Left: CT. Right: PSMA PET, same axial level, 18F-PSMA tracer. PET matrix 200×200, 4.1 mm in-plane voxel size.
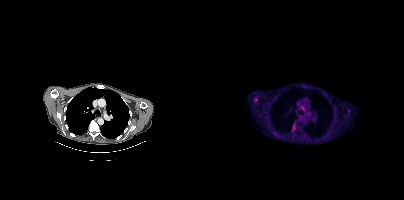
Coordinates are pixels of the whole 404×200 image, on the PET (right) panel. PSMA-avid tumor lesion bounding boxes (partial; 1 more focus not listed):
| # | x0 | y0 | x1 | y1 |
|---|---|---|---|---|
| 1 | 292 | 121 | 296 | 131 |
| 2 | 254 | 97 | 257 | 101 |
Small PSMA-avid foci (2 to 4 PET voxels across) near (center x, center y): (348, 110); (301, 107); (304, 110).